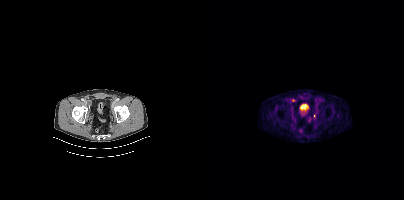
- Two-panel axial: CT | PSMA PET, 18F-PSMA tracer
- acquired on Siemens Biograph mCT Flow 20
Findings: Coordinates are pixels of the whole 404×200 image, on the PET (right) panel. PSMA-avid tumor lesion bounding box (x1, y1, x2, y2): x1=291 y1=99 x2=295 y2=102. Small PSMA-avid focus (2 to 4 PET voxels across) near (center x, center y): (314, 115).